Left: CT. Right: PSMA PET, same axial level, 68Ga-PSMA tracer. Acquired on Siemens Biograph 64-4R TruePoint.
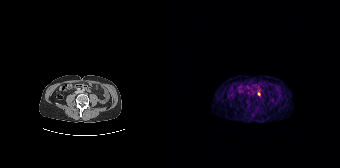
Coordinates are pixels of the whole 340×168 image, on the PET (right) panel. Small PSMA-avid focus (2 to 4 PET voxels across) near (center x, center y): (258, 94).